Paired axial CT (left) and PSMA PET (right), 18F tracer. Acquired on Siemens Biograph mCT Flow 20. PET matrix 200×200, 4.1 mm in-plane voxel size.
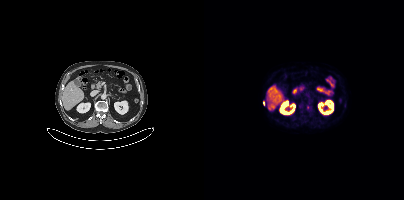
Coordinates are pixels of the whole 404×200 image, on the PET (right) panel. Small PSMA-avid foci (2 to 4 PET voxels across) near (center x, center y): (308, 107) | (263, 103).